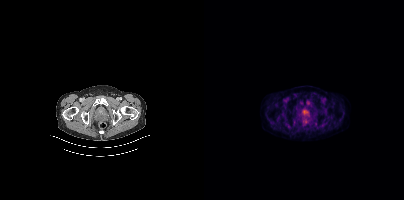
Findings: Coordinates are pixels of the whole 404×200 image, on the PET (right) panel. PSMA-avid tumor lesion bounding box (x0, y0)-(x1, y1): (303, 110)-(308, 114).
- Two-panel axial: CT | PSMA PET, 18F-PSMA tracer
- PET matrix 200×200, 4.1 mm in-plane voxel size